Left: CT. Right: PSMA PET, same axial level, 18F tracer. Acquired on Siemens Biograph mCT Flow 20. Slice 194 of 427.
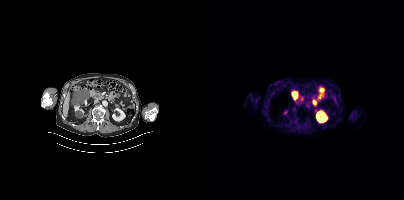
No tumor lesions annotated on this slice.